The head region is masked for de-identification.
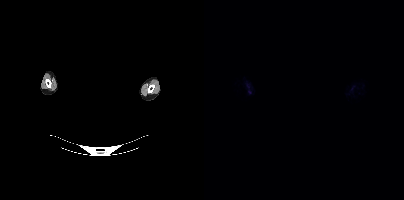
No tumor lesions annotated on this slice.